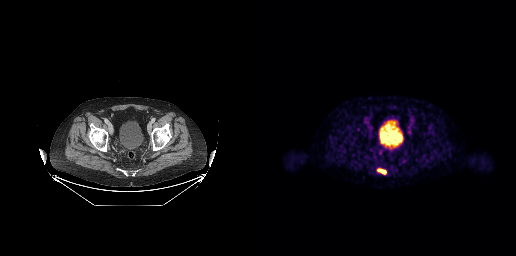
Paired axial CT (left) and PSMA PET (right), 18F tracer. Acquired on GE Discovery 690. Coordinates are pixels of the whole 516×256 image, on the PET (right) panel. PSMA-avid tumor lesion bounding box (x0,y0,x1,y1): [377,168,386,174].